Technique: Paired axial CT (left) and PSMA PET (right), [18F]PSMA-1007 tracer. slice position z = -362 mm.
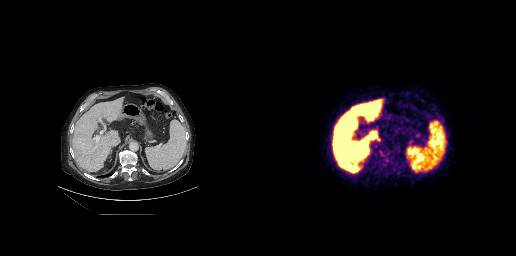
Findings: Coordinates are pixels of the whole 516×256 image, on the PET (right) panel. PSMA-avid tumor lesion bounding boxes (x1, y1, x2, y2): x1=377 y1=150 x2=394 y2=167 | x1=435 y1=112 x2=440 y2=116.